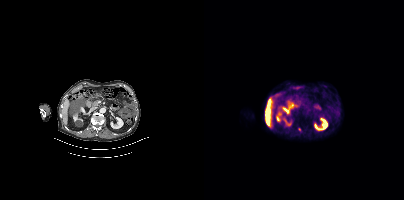
Coordinates are pixels of the whole 404×200 image, on the PET (right) panel. Small PSMA-avid focus (2 to 4 PET voxels across) near (center x, center y): (299, 129).